Paired axial CT (left) and PSMA PET (right), 68Ga tracer.
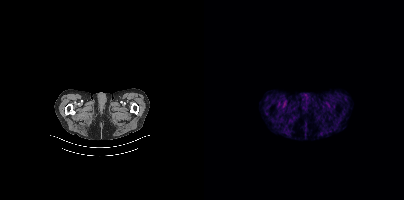
Negative for PSMA-avid disease on this slice.